Paired axial CT (left) and PSMA PET (right), 18F tracer. Acquired on Siemens Biograph mCT Flow 20.
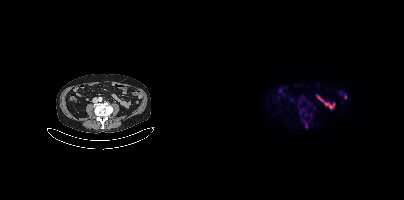
Only PSMA-avid lesion pieces thinner than 2 PET voxels on this slice (not listed).